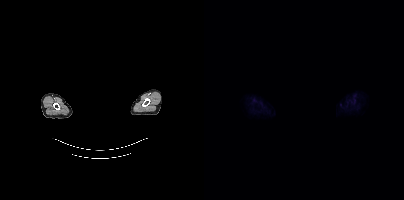
Technique: Paired axial CT (left) and PSMA PET (right), 18F-PSMA tracer. acquired on Siemens Biograph mCT Flow 20. PET matrix 200×200, 4.1 mm in-plane voxel size.
Note: Facial anatomy redacted by setting a rectangular region of the head to black.
Findings: No tumor lesions annotated on this slice.